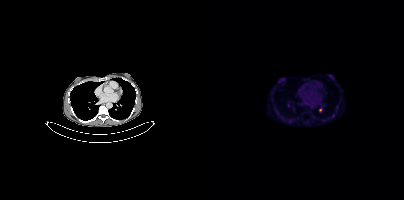
Coordinates are pixels of the whole 404×200 image, on the PET (right) panel. Small PSMA-avid foci (2 to 4 PET voxels across) near (center x, center y): (333, 115) / (337, 107) / (320, 110) / (290, 121) / (288, 105).
modality: PSMA PET/CT | tracer: 18F | view: axial